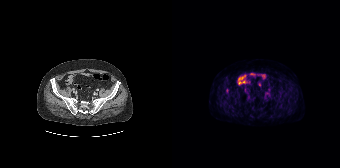
{"modality":"PSMA PET/CT","view":"axial","tracer":"18F-PSMA","image_size":[340,168],"boxes_on":"pet_panel","coord_format":"x0,y0,x1,y1","lesion_bboxes":[[226,88,228,92]]}